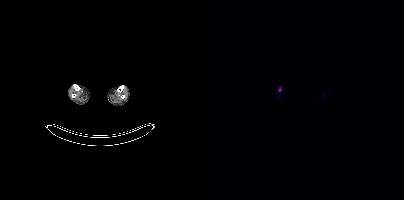
Findings: Coordinates are pixels of the whole 404×200 image, on the PET (right) panel. Small PSMA-avid focus (2 to 4 PET voxels across) near (center x, center y): (280, 89).
Technique: Left: CT. Right: PSMA PET, same axial level, 18F-PSMA tracer.